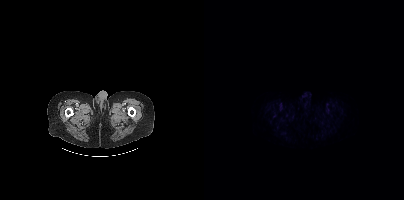
{"modality":"PSMA PET/CT","view":"axial","tracer":"18F-PSMA","image_size":[404,200],"boxes_on":"pet_panel","coord_format":"x0,y0,x1,y1","psma_avid_lesions":false}